modality: PSMA PET/CT | tracer: 18F-PSMA | view: axial
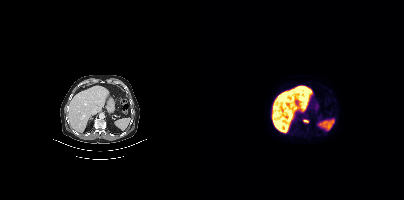
Only PSMA-avid lesion pieces thinner than 2 PET voxels on this slice (not listed).